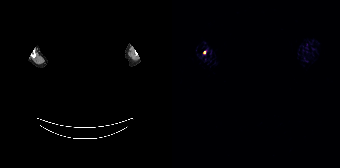
{"modality":"PSMA PET/CT","view":"axial","tracer":"68Ga","image_size":[340,168],"boxes_on":"pet_panel","coord_format":"x0,y0,x1,y1","de-identification":"head region blacked out before release","psma_avid_lesions":false}